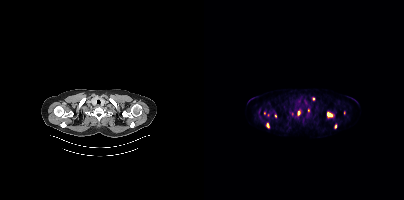
- Paired axial CT (left) and PSMA PET (right), 18F-PSMA tracer
- slice 366 of 444
- PET matrix 200×200, 4.1 mm in-plane voxel size
Findings: Coordinates are pixels of the whole 404×200 image, on the PET (right) panel. (showing 7 of 10 foci) PSMA-avid tumor lesion bounding boxes (x1, y1, x2, y2): x1=327 y1=112 x2=333 y2=117; x1=267 y1=123 x2=269 y2=127; x1=298 y1=111 x2=299 y2=115. Small PSMA-avid foci (2 to 4 PET voxels across) near (center x, center y): (313, 98); (308, 110); (335, 126); (275, 115).